Technique: Paired axial CT (left) and PSMA PET (right), 18F tracer. acquired on Siemens Biograph mCT Flow 20.
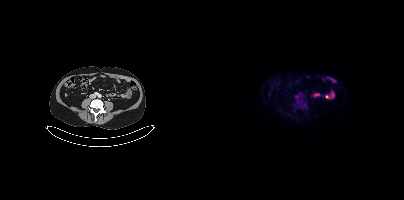
Findings: No tumor lesions annotated on this slice.